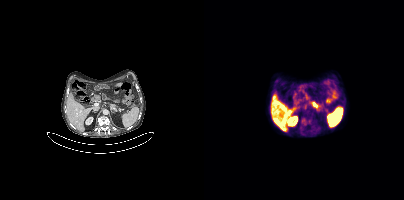
{"modality":"PSMA PET/CT","view":"axial","tracer":"18F","image_size":[404,200],"boxes_on":"pet_panel","coord_format":"x0,y0,x1,y1","lesion_bboxes":[[301,117,311,125]],"small_foci_centers":[[304,108],[301,127]]}